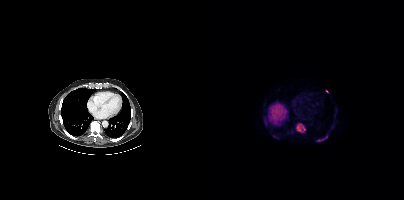
{"modality":"PSMA PET/CT","view":"axial","tracer":"[18F]PSMA-1007","image_size":[404,200],"boxes_on":"pet_panel","coord_format":"x0,y0,x1,y1","lesion_bboxes":[[296,123,305,132],[317,136,326,141],[274,136,278,138]],"small_foci_centers":[[327,91]]}